Technique: Two-panel axial: CT | PSMA PET, 18F-PSMA tracer. slice 29 of 454.
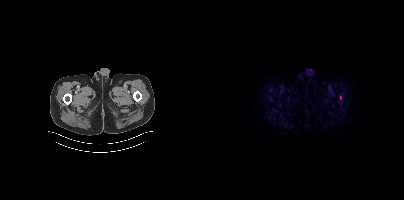
Findings: Coordinates are pixels of the whole 404×200 image, on the PET (right) panel. Small PSMA-avid focus (2 to 4 PET voxels across) near (center x, center y): (340, 97).